- Two-panel axial: CT | PSMA PET, [18F]PSMA-1007 tracer
- acquired on Siemens Biograph mCT Flow 20
- slice 173 of 429
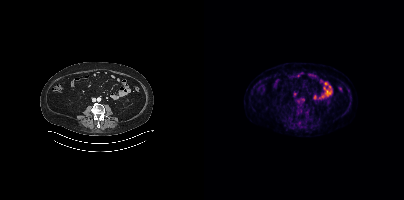
Findings: No PSMA-avid tumor lesions on this slice.